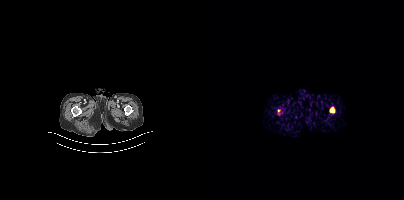
- Left: CT. Right: PSMA PET, same axial level, 18F tracer
- acquired on Siemens Biograph mCT Flow 20
- slice position z = -1533 mm
- PET matrix 200×200, 4.1 mm in-plane voxel size
Findings: Coordinates are pixels of the whole 404×200 image, on the PET (right) panel. (showing 2 of 3 foci) PSMA-avid tumor lesion bounding boxes (x0, y0)-(x1, y1): (329, 106)-(335, 113) / (277, 109)-(280, 115).